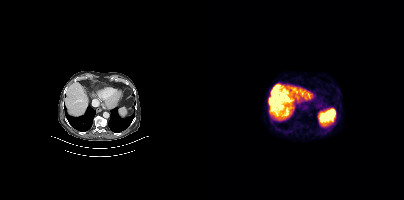
This slice has no annotated PSMA-avid lesion. Two-panel axial: CT | PSMA PET, 18F tracer. Acquired on Siemens Biograph mCT Flow 20. PET matrix 200×200, 4.1 mm in-plane voxel size.